modality: PSMA PET/CT | tracer: 18F | view: axial
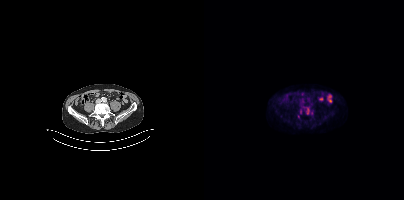
Coordinates are pixels of the whole 404×200 image, on the PET (right) panel. PSMA-avid tumor lesion bounding boxes (x1, y1, x2, y2): x1=298 y1=110 x2=302 y2=118; x1=307 y1=108 x2=309 y2=114.